- Paired axial CT (left) and PSMA PET (right), 68Ga-PSMA tracer
- slice 119 of 165
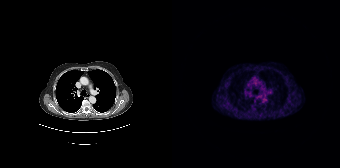
Findings: No tumor lesions annotated on this slice.